- Left: CT. Right: PSMA PET, same axial level, 18F-PSMA tracer
- PET matrix 256×256, 2.7 mm in-plane voxel size
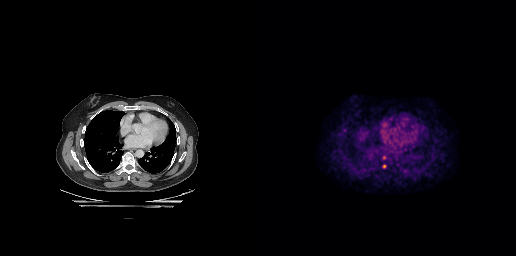
Findings: Coordinates are pixels of the whole 516×256 image, on the PET (right) panel. (showing 1 of 2 foci) Small PSMA-avid focus (2 to 4 PET voxels across) near (center x, center y): (384, 166).